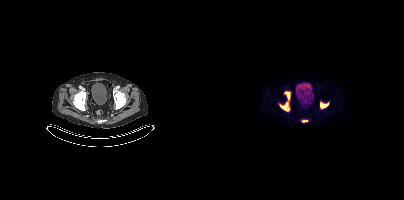
- Left: CT. Right: PSMA PET, same axial level, 18F-PSMA tracer
- slice position z = -947 mm
Findings: Coordinates are pixels of the whole 404×200 image, on the PET (right) panel. PSMA-avid tumor lesion bounding boxes (x1, y1, x2, y2): x1=280 y1=102 x2=289 y2=110; x1=320 y1=102 x2=328 y2=108; x1=284 y1=91 x2=290 y2=99; x1=302 y1=120 x2=307 y2=122.